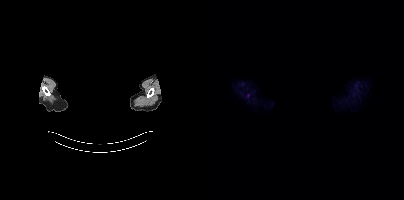
Left: CT. Right: PSMA PET, same axial level, 18F tracer. Slice position z = -834 mm. A rectangle over the head was blacked out to remove identifiable facial features. Only PSMA-avid lesion pieces thinner than 2 PET voxels on this slice (not listed).